- Left: CT. Right: PSMA PET, same axial level, 68Ga-PSMA tracer
- slice position z = -517 mm
- PET matrix 256×256, 2.7 mm in-plane voxel size
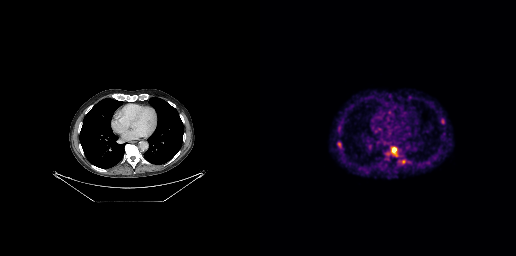
Findings: Coordinates are pixels of the whole 516×256 image, on the PET (right) panel. (showing 2 of 3 foci) PSMA-avid tumor lesion bounding boxes (x0, y0)-(x1, y1): (338, 142)-(341, 147) / (393, 148)-(396, 153).